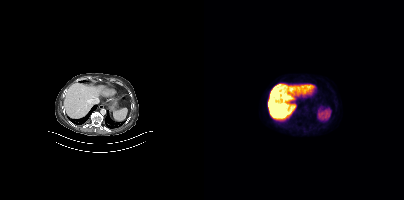
No tumor lesions annotated on this slice.